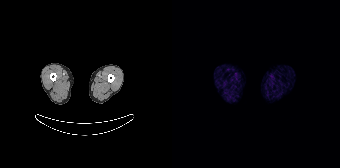
Technique: Paired axial CT (left) and PSMA PET (right), [68Ga]Ga-PSMA-11 tracer. acquired on Siemens Biograph 64-4R TruePoint.
Findings: No tumor lesions annotated on this slice.